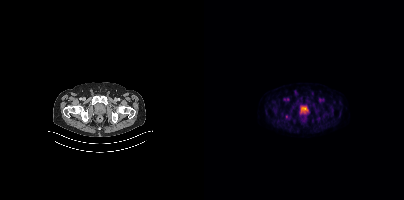
modality: PSMA PET/CT | tracer: [18F]PSMA-1007 | view: axial
Coordinates are pixels of the whole 404×200 image, on the PET (right) panel. Small PSMA-avid focus (2 to 4 PET voxels across) near (center x, center y): (286, 116).